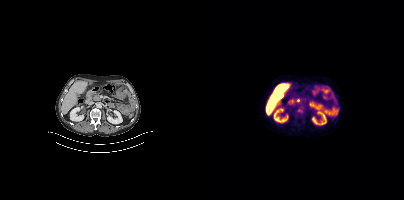
Coordinates are pixels of the whole 404×200 image, on the PET (right) panel. Small PSMA-avid focus (2 to 4 PET voxels across) near (center x, center y): (299, 110).